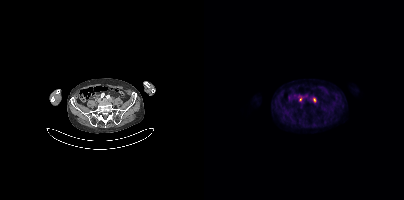
Two-panel axial: CT | PSMA PET, [18F]PSMA-1007 tracer. PET matrix 200×200, 4.1 mm in-plane voxel size.
Coordinates are pixels of the whole 404×200 image, on the PET (right) panel. PSMA-avid tumor lesion bounding boxes:
| # | x0 | y0 | x1 | y1 |
|---|---|---|---|---|
| 1 | 313 | 98 | 315 | 102 |
Small PSMA-avid focus (2 to 4 PET voxels across) near (center x, center y): (300, 98).